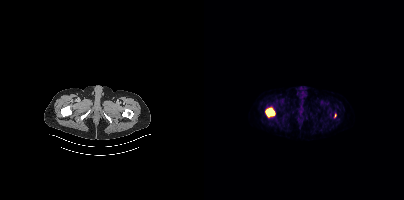
Coordinates are pixels of the whole 404×200 image, on the PET (right) panel. (showing 1 of 2 foci) PSMA-avid tumor lesion bounding box (x0, y0)-(x1, y1): (266, 108)-(274, 116).